- Left: CT. Right: PSMA PET, same axial level, [18F]PSMA-1007 tracer
- PET matrix 200×200, 4.1 mm in-plane voxel size
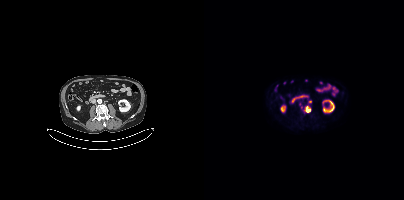
Findings: Coordinates are pixels of the whole 404×200 image, on the PET (right) panel. (showing 3 of 4 foci) PSMA-avid tumor lesion bounding boxes (x0,y0,x1,y1): [306,106,310,111] [308,100,311,104]. Small PSMA-avid focus (2 to 4 PET voxels across) near (center x, center y): (299, 104).